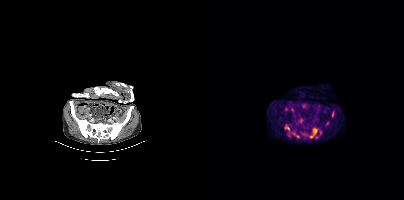
Coordinates are pixels of the whole 404×200 image, on the PET (right) panel. PSMA-avid tumor lesion bounding boxes (x0, y0)-(x1, y1): (309, 127)-(321, 138) / (285, 125)-(299, 137) / (331, 111)-(334, 117). Small PSMA-avid foci (2 to 4 PET voxels across) near (center x, center y): (306, 134) / (327, 122) / (301, 133).
modality: PSMA PET/CT | tracer: [18F]PSMA-1007 | view: axial